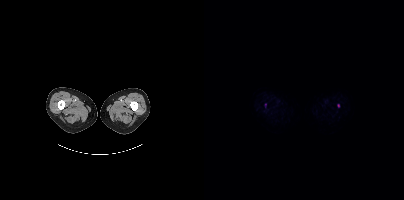
modality: PSMA PET/CT | tracer: 18F-PSMA | view: axial
Coordinates are pixels of the whole 404×200 image, on the PET (right) panel. Small PSMA-avid foci (2 to 4 PET voxels across) near (center x, center y): (338, 105); (265, 104).